Two-panel axial: CT | PSMA PET, 18F tracer. Slice 71 of 442. PET matrix 200×200, 4.1 mm in-plane voxel size.
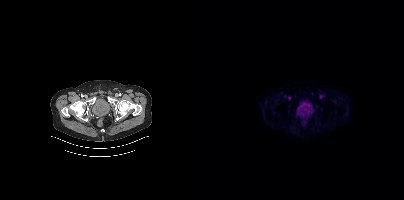
Negative for PSMA-avid disease on this slice.